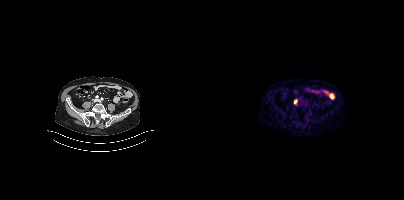
Two-panel axial: CT | PSMA PET, 68Ga tracer. Acquired on Siemens Biograph mCT Flow 20. Slice 113 of 385. PET matrix 200×200, 4.1 mm in-plane voxel size. Coordinates are pixels of the whole 404×200 image, on the PET (right) panel. Small PSMA-avid focus (2 to 4 PET voxels across) near (center x, center y): (295, 101).